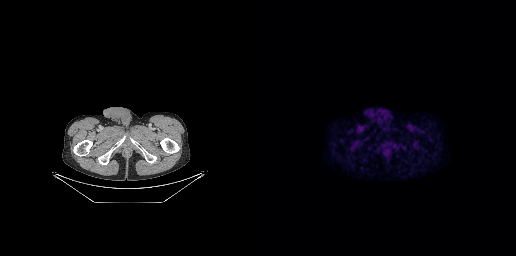
Coordinates are pixels of the whole 516×256 image, on the PET (right) panel. Small PSMA-avid focus (2 to 4 PET voxels across) near (center x, center y): (385, 150). Left: CT. Right: PSMA PET, same axial level, [18F]PSMA-1007 tracer.